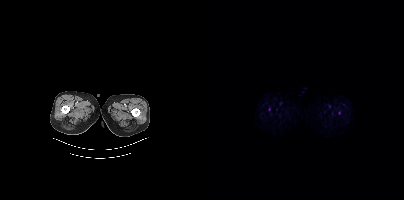
Coordinates are pixels of the whole 404×200 image, on the PET (right) panel. Small PSMA-avid focus (2 to 4 PET voxels across) near (center x, center y): (269, 109). Two-panel axial: CT | PSMA PET, 18F-PSMA tracer.